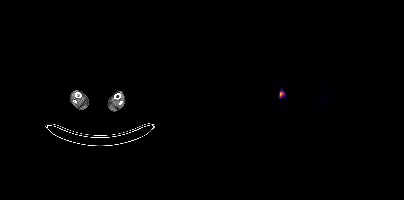
Coordinates are pixels of the whole 404×200 image, on the PET (right) panel. PSMA-avid tumor lesion bounding box (x0,y0,x1,y1): [279,91,283,97].